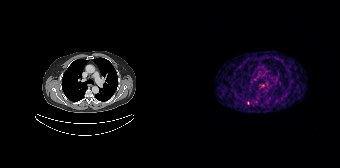
Only PSMA-avid lesion pieces thinner than 2 PET voxels on this slice (not listed).